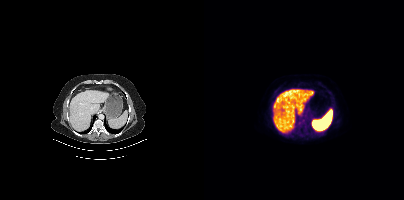
- Left: CT. Right: PSMA PET, same axial level, 18F-PSMA tracer
- PET matrix 200×200, 4.1 mm in-plane voxel size
Findings: Negative for PSMA-avid disease on this slice.